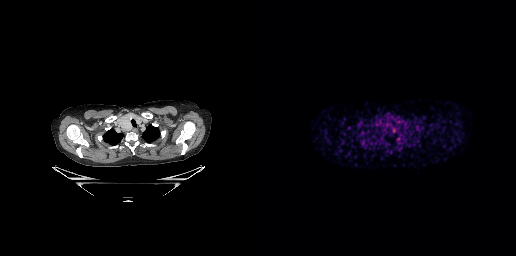
Left: CT. Right: PSMA PET, same axial level, 68Ga tracer. Acquired on GE Discovery 690. Slice position z = -313 mm. PET matrix 256×256, 2.7 mm in-plane voxel size. Negative for PSMA-avid disease on this slice.